Two-panel axial: CT | PSMA PET, 18F tracer. Acquired on Siemens Biograph mCT Flow 20.
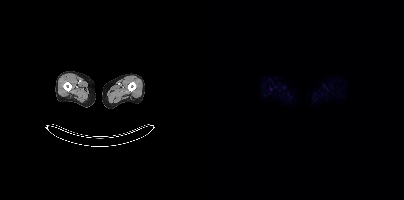
This slice has no annotated PSMA-avid lesion.